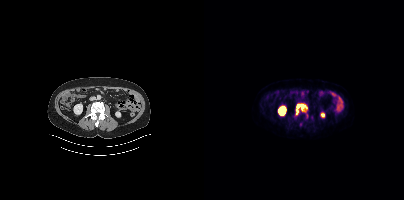
Coordinates are pixels of the whole 404×200 image, on the PET (right) panel. PSMA-avid tumor lesion bounding box (x1, y1, x2, y2): x1=296 y1=104 x2=307 y2=114.